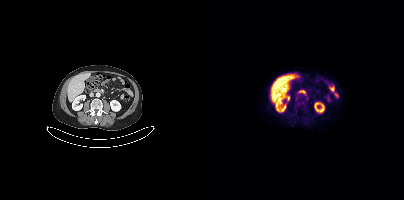
This slice has no annotated PSMA-avid lesion. Left: CT. Right: PSMA PET, same axial level, 18F tracer. Slice position z = -723 mm.